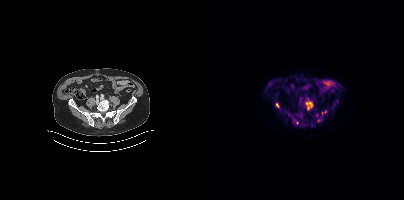
Findings: Coordinates are pixels of the whole 404×200 image, on the PET (right) panel. (showing 4 of 6 foci) PSMA-avid tumor lesion bounding boxes (x0,y0,x1,y1): [305,101,312,109]; [321,112,326,116]; [276,103,279,107]. Small PSMA-avid focus (2 to 4 PET voxels across) near (center x, center y): (318, 120).
- Two-panel axial: CT | PSMA PET, 18F tracer
- slice 128 of 411